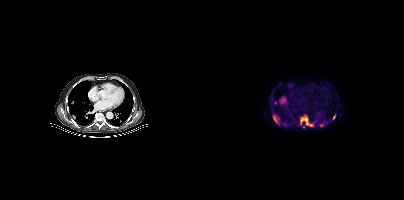
Coordinates are pixels of the whole 404×200 image, on the PET (right) panel. (showing 6 of 7 foci) PSMA-avid tumor lesion bounding boxes (x0,y0,x1,y1): [300,118,314,126], [273,115,276,122], [333,115,335,119]. Small PSMA-avid foci (2 to 4 PET voxels across) near (center x, center y): (321, 125), (275, 103), (303, 126).